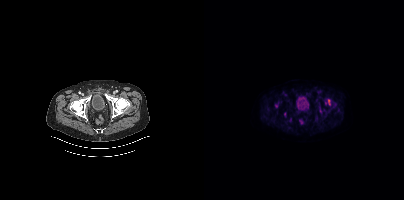
Coordinates are pixels of the whole 404×200 image, on the PET (right) panel. PSMA-avid tumor lesion bounding box (x0, y0)-(x1, y1): (328, 99)-(330, 104). Small PSMA-avid foci (2 to 4 PET voxels across) near (center x, center y): (276, 105); (284, 113).